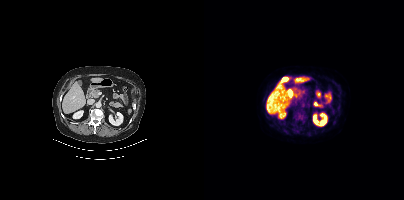
Technique: Paired axial CT (left) and PSMA PET (right), 18F-PSMA tracer. slice position z = -570 mm. PET matrix 200×200, 4.1 mm in-plane voxel size.
Findings: No PSMA-avid tumor lesions on this slice.